Technique: Left: CT. Right: PSMA PET, same axial level, 18F tracer. acquired on Siemens Biograph mCT Flow 20. PET matrix 200×200, 4.1 mm in-plane voxel size.
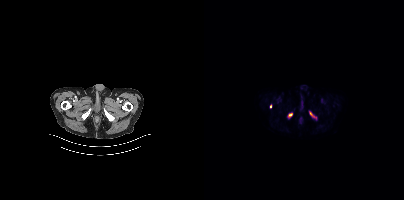
Findings: Coordinates are pixels of the whole 404×200 image, on the PET (right) panel. PSMA-avid tumor lesion bounding boxes (x1, y1, x2, y2): x1=288 y1=113 x2=292 y2=117 | x1=310 y1=112 x2=316 y2=117 | x1=270 y1=104 x2=271 y2=108.